Technique: Left: CT. Right: PSMA PET, same axial level, 18F tracer. PET matrix 200×200, 4.1 mm in-plane voxel size.
Note: Any black rectangle over the head is a privacy mask, not anatomy.
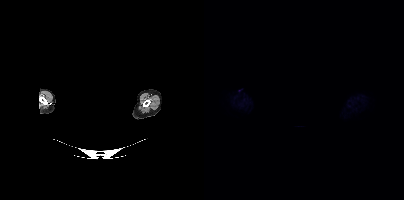
Findings: No PSMA-avid tumor lesions on this slice.